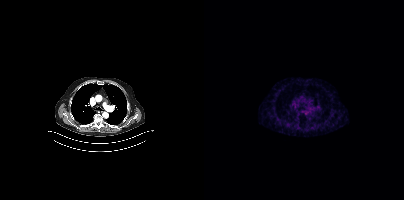
Two-panel axial: CT | PSMA PET, 68Ga-PSMA tracer. Acquired on Siemens Biograph mCT Flow 20. Slice position z = -1072 mm. Coordinates are pixels of the whole 404×200 image, on the PET (right) panel. Small PSMA-avid focus (2 to 4 PET voxels across) near (center x, center y): (306, 113).